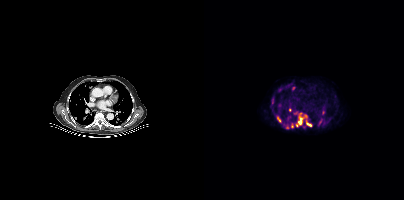
Coordinates are pixels of the whole 404×200 image, on the PET (right) panel. (showing 11 of 12 foci) PSMA-avid tumor lesion bounding boxes (x1, y1, x2, y2): x1=294 y1=112 x2=303 y2=126; x1=306 y1=121 x2=312 y2=126; x1=277 y1=116 x2=281 y2=122; x1=322 y1=110 x2=324 y2=114; x1=291 y1=123 x2=293 y2=127; x1=271 y1=97 x2=273 y2=101. Small PSMA-avid foci (2 to 4 PET voxels across) near (center x, center y): (293, 88); (287, 127); (289, 110); (305, 116); (279, 89).
modality: PSMA PET/CT | tracer: 18F | view: axial | PET matrix: 200×200